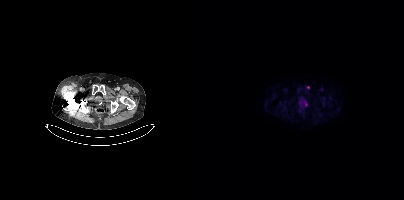
{"modality":"PSMA PET/CT","view":"axial","tracer":"18F-PSMA","image_size":[404,200],"boxes_on":"pet_panel","coord_format":"x0,y0,x1,y1","lesion_bboxes":[],"small_foci_centers":[[306,103],[308,87]]}